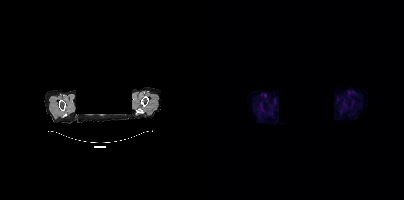
{"modality":"PSMA PET/CT","view":"axial","tracer":"18F-PSMA","image_size":[404,200],"boxes_on":"pet_panel","coord_format":"x0,y0,x1,y1","redaction":"facial region redacted","psma_avid_lesions":false}